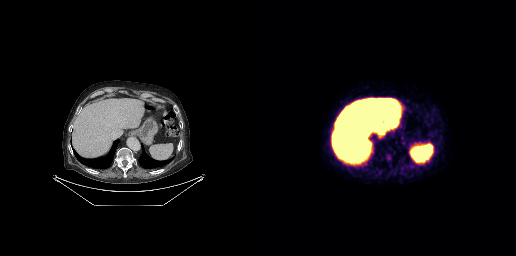
{"image_size":[516,256],"boxes_on":"pet_panel","coord_format":"x0,y0,x1,y1","partial":true,"lesion_bboxes":[],"modality":"PSMA PET/CT","view":"axial","tracer":"18F"}